- Left: CT. Right: PSMA PET, same axial level, [68Ga]Ga-PSMA-11 tracer
- acquired on Siemens Biograph 64-4R TruePoint
- slice 137 of 165
- PET matrix 168×168, 4.1 mm in-plane voxel size
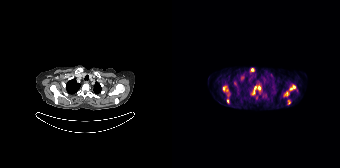
Findings: Coordinates are pixels of the whole 340×168 image, on the PET (right) panel. (showing 7 of 8 foci) PSMA-avid tumor lesion bounding boxes (x0,y0,x1,y1): [283,84,296,96]; [252,85,261,94]; [223,86,229,96]; [250,68,254,71]; [287,100,290,104]; [227,99,229,103]. Small PSMA-avid focus (2 to 4 PET voxels across) near (center x, center y): (242, 76).